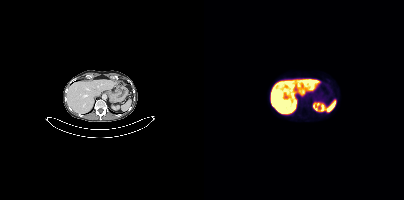
Findings: Negative for PSMA-avid disease on this slice.
Technique: Paired axial CT (left) and PSMA PET (right), 18F tracer. slice position z = -535 mm. PET matrix 200×200, 4.1 mm in-plane voxel size.